- Paired axial CT (left) and PSMA PET (right), 18F-PSMA tracer
- acquired on GE Discovery 690
- slice 27 of 263
- PET matrix 256×256, 2.7 mm in-plane voxel size
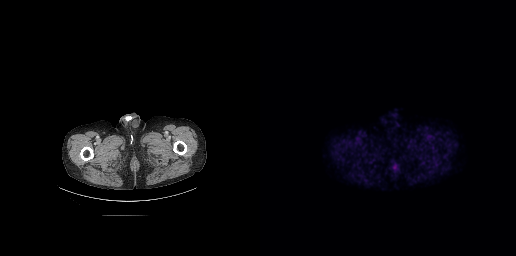
Findings: This slice has no annotated PSMA-avid lesion.